- Left: CT. Right: PSMA PET, same axial level, [18F]PSMA-1007 tracer
- acquired on Siemens Biograph mCT Flow 20
- PET matrix 200×200, 4.1 mm in-plane voxel size
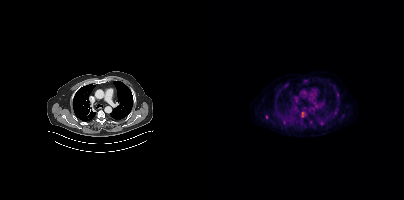
Findings: Coordinates are pixels of the whole 404×200 image, on the PET (right) panel. (showing 3 of 5 foci) PSMA-avid tumor lesion bounding box (x1, y1, x2, y2): x1=301 y1=111 x2=306 y2=117. Small PSMA-avid foci (2 to 4 PET voxels across) near (center x, center y): (311, 122) / (266, 117).